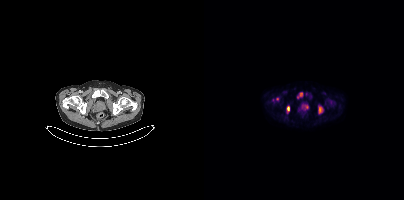
{"image_size":[404,200],"boxes_on":"pet_panel","coord_format":"x0,y0,x1,y1","partial":true,"lesion_bboxes":[[318,106,322,113],[297,92,302,98],[286,106,289,113]],"small_foci_centers":[[277,99]],"modality":"PSMA PET/CT","view":"axial","tracer":"18F"}